Paired axial CT (left) and PSMA PET (right), [68Ga]Ga-PSMA-11 tracer. PET matrix 200×200, 4.1 mm in-plane voxel size.
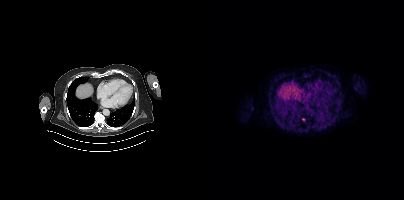
Coordinates are pixels of the whole 404×200 image, on the PET (right) panel. Small PSMA-avid focus (2 to 4 PET voxels across) near (center x, center y): (303, 119).